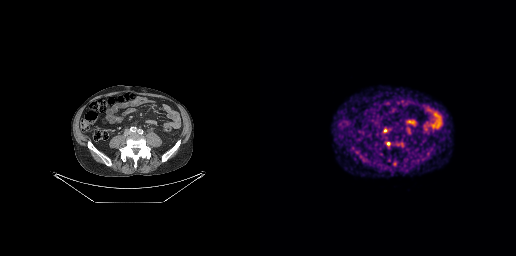
{"modality":"PSMA PET/CT","view":"axial","tracer":"68Ga-PSMA","image_size":[516,256],"boxes_on":"pet_panel","coord_format":"x0,y0,x1,y1","lesion_bboxes":[[383,128,387,132]],"small_foci_centers":[[388,143],[394,163]]}